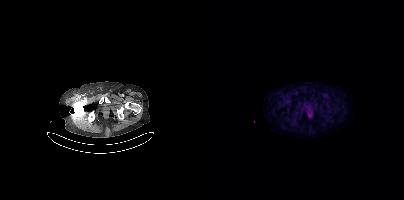
Negative for PSMA-avid disease on this slice. Two-panel axial: CT | PSMA PET, [18F]PSMA-1007 tracer. PET matrix 200×200, 4.1 mm in-plane voxel size.